Two-panel axial: CT | PSMA PET, 18F-PSMA tracer. Slice position z = -1198 mm.
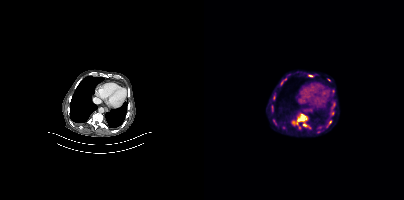
Coordinates are pixels of the whole 404×200 image, on the PET (right) panel. PSMA-avid tumor lesion bounding boxes:
| # | x0 | y0 | x1 | y1 |
|---|---|---|---|---|
| 1 | 293 | 114 | 307 | 124 |
| 2 | 331 | 110 | 334 | 114 |
Small PSMA-avid focus (2 to 4 PET voxels across) near (center x, center y): (304, 124).